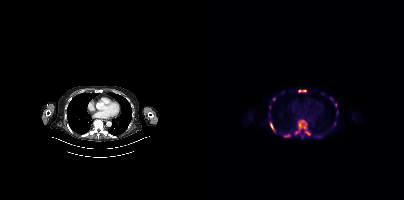
Coordinates are pixels of the whole 404×200 image, on the PET (right) panel. (showing 13 of 14 foci) PSMA-avid tumor lesion bounding boxes (x0,y0,x1,y1): [295,120,306,135] [283,134,290,137] [270,123,275,131] [298,90,306,92] [318,135,322,138] [304,131,309,135] [330,97,333,101] [337,111,338,115]. Small PSMA-avid foci (2 to 4 PET voxels across) near (center x, center y): (274, 99) (335, 104) (334, 123) (269, 107) (301, 136).